modality: PSMA PET/CT | tracer: 18F | view: axial
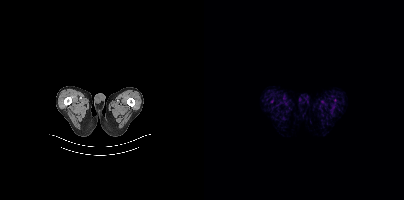
No tumor lesions annotated on this slice.